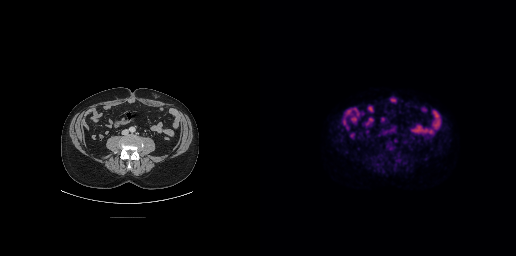
This slice has no annotated PSMA-avid lesion. Paired axial CT (left) and PSMA PET (right), 18F-PSMA tracer. Acquired on GE Discovery 690.